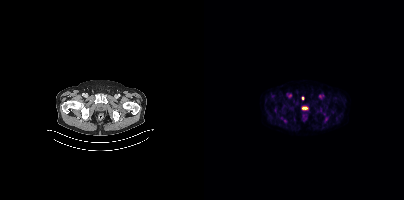
Coordinates are pixels of the whole 404×200 image, on the PET (right) panel. PSMA-avid tumor lesion bounding boxes (x0, y0)-(x1, y1): (324, 117)-(328, 122); (283, 118)-(287, 122). Small PSMA-avid foci (2 to 4 PET voxels across) near (center x, center y): (302, 98); (272, 96); (275, 110).